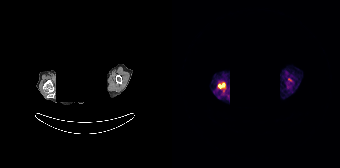
redaction: head region blacked out before release | modality: PSMA PET/CT | tracer: 68Ga-PSMA | view: axial | PET matrix: 168×168
Coordinates are pixels of the whole 340×168 image, on the PET (right) panel. PSMA-avid tumor lesion bounding box (x1, y1, x2, y2): x1=218 y1=83 x2=224 y2=88.